- Left: CT. Right: PSMA PET, same axial level, [68Ga]Ga-PSMA-11 tracer
- slice 177 of 263
- PET matrix 256×256, 2.7 mm in-plane voxel size
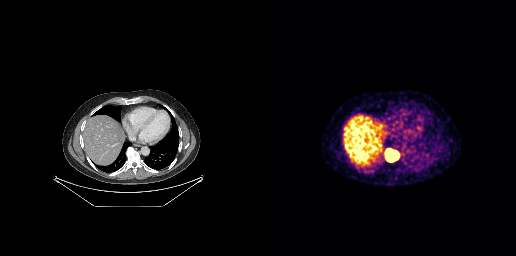
Findings: Coordinates are pixels of the whole 516×256 image, on the PET (right) panel. PSMA-avid tumor lesion bounding box (x0,y0,x1,y1): [384,148,399,162].